Left: CT. Right: PSMA PET, same axial level, 68Ga tracer. Acquired on Siemens Biograph 64-4R TruePoint. PET matrix 168×168, 4.1 mm in-plane voxel size.
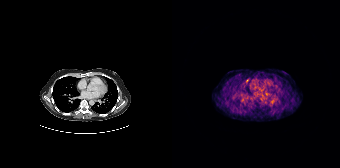
Only PSMA-avid lesion pieces thinner than 2 PET voxels on this slice (not listed).